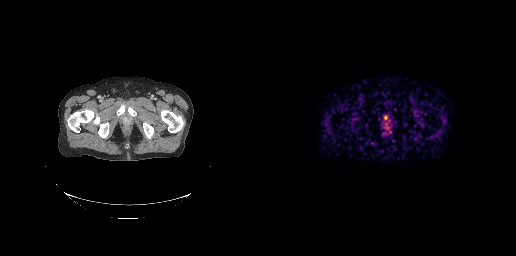
Paired axial CT (left) and PSMA PET (right), [68Ga]Ga-PSMA-11 tracer. Slice position z = -884 mm. Coordinates are pixels of the whole 516×256 image, on the PET (right) panel. Small PSMA-avid focus (2 to 4 PET voxels across) near (center x, center y): (385, 117).